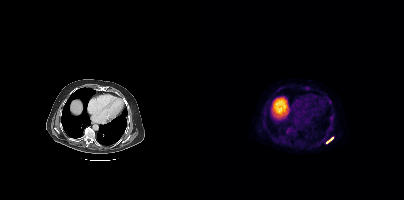
Findings: Coordinates are pixels of the whole 404×200 image, on the PET (right) panel. PSMA-avid tumor lesion bounding box (x1, y1, x2, y2): x1=326 y1=137 x2=333 y2=143.
Technique: Paired axial CT (left) and PSMA PET (right), [18F]PSMA-1007 tracer.